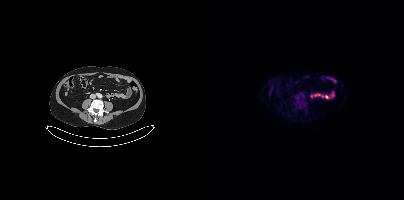
Left: CT. Right: PSMA PET, same axial level, [18F]PSMA-1007 tracer. Slice position z = -1373 mm. This slice has no annotated PSMA-avid lesion.